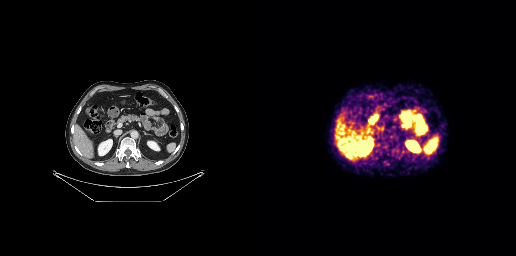
{"modality":"PSMA PET/CT","view":"axial","tracer":"68Ga-PSMA","image_size":[516,256],"boxes_on":"pet_panel","coord_format":"x0,y0,x1,y1","psma_avid_lesions":false}